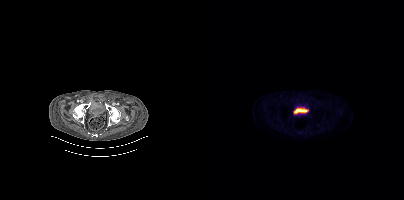
Left: CT. Right: PSMA PET, same axial level, 18F-PSMA tracer. Acquired on Siemens Biograph mCT Flow 20. Slice position z = -1664 mm. PET matrix 200×200, 4.1 mm in-plane voxel size. No tumor lesions annotated on this slice.